modality: PSMA PET/CT | tracer: 18F-PSMA | view: axial
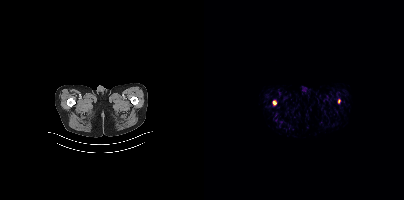
Coordinates are pixels of the whole 404×200 image, on the PET (right) panel. Small PSMA-avid foci (2 to 4 PET voxels across) near (center x, center y): (274, 102); (339, 100).